Technique: Paired axial CT (left) and PSMA PET (right), [68Ga]Ga-PSMA-11 tracer. slice position z = -788 mm.
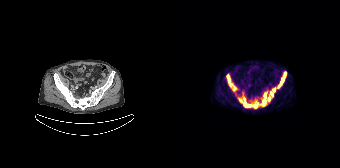
Findings: Coordinates are pixels of the whole 340×168 image, on the PET (right) panel. (showing 10 of 11 foci) PSMA-avid tumor lesion bounding boxes (x1, y1, x2, y2): x1=239 y1=98 x2=257 y2=108 | x1=227 y1=74 x2=236 y2=90 | x1=261 y1=99 x2=266 y2=106 | x1=278 y1=78 x2=283 y2=87 | x1=270 y1=91 x2=273 y2=96 | x1=268 y1=96 x2=270 y2=101 | x1=264 y1=93 x2=266 y2=98. Small PSMA-avid foci (2 to 4 PET voxels across) near (center x, center y): (274, 89) | (243, 92) | (284, 74).